Technique: Two-panel axial: CT | PSMA PET, 18F tracer. acquired on Siemens Biograph mCT Flow 20. PET matrix 200×200, 4.1 mm in-plane voxel size.
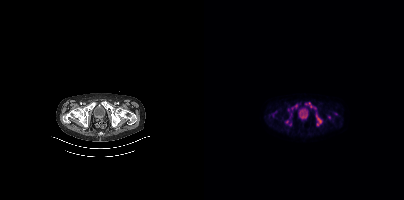
Findings: Coordinates are pixels of the whole 404×200 image, on the PET (right) panel. (showing 10 of 11 foci) PSMA-avid tumor lesion bounding boxes (x0,y0,x1,y1): [305,102,316,109]; [316,118,322,126]; [301,113,307,119]; [291,104,298,109]. Small PSMA-avid foci (2 to 4 PET voxels across) near (center x, center y): (286, 121); (329, 117); (290, 124); (316, 113); (335, 113); (288, 109).